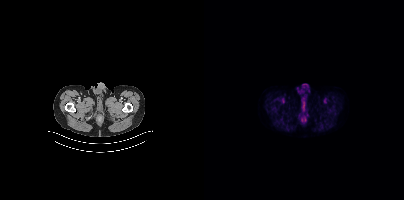
No PSMA-avid tumor lesions on this slice.
modality: PSMA PET/CT | tracer: 18F-PSMA | view: axial | PET matrix: 200×200